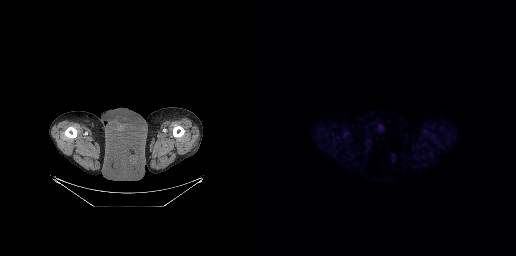
{"modality":"PSMA PET/CT","view":"axial","tracer":"18F-PSMA","image_size":[516,256],"boxes_on":"pet_panel","coord_format":"x0,y0,x1,y1","psma_avid_lesions":false}